Two-panel axial: CT | PSMA PET, 18F tracer. PET matrix 200×200, 4.1 mm in-plane voxel size.
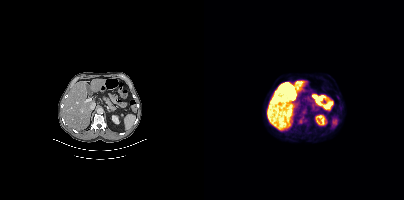
Coordinates are pixels of the whole 404×200 image, on the PET (right) panel. Small PSMA-avid focus (2 to 4 PET voxels across) near (center x, center y): (300, 120).